Left: CT. Right: PSMA PET, same axial level, 68Ga-PSMA tracer. PET matrix 256×256, 2.7 mm in-plane voxel size.
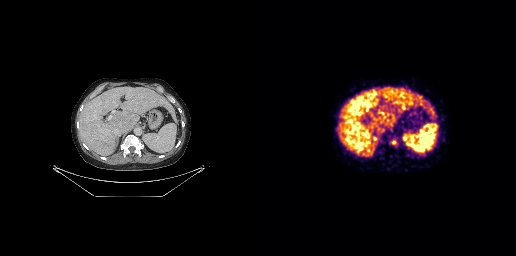
Coordinates are pixels of the whole 516×256 image, on the PET (right) panel. Small PSMA-avid focus (2 to 4 PET voxels across) near (center x, center y): (393, 142).